Two-panel axial: CT | PSMA PET, 18F-PSMA tracer. Slice 60 of 165. PET matrix 168×168, 4.1 mm in-plane voxel size.
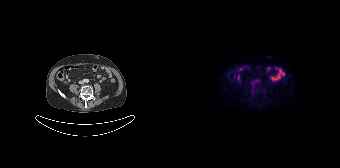
No tumor lesions annotated on this slice.